- Paired axial CT (left) and PSMA PET (right), 18F-PSMA tracer
- slice 324 of 448
- PET matrix 200×200, 4.1 mm in-plane voxel size
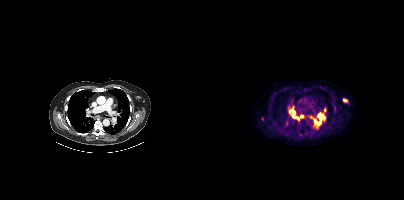
Findings: Coordinates are pixels of the whole 404×200 image, on the PET (right) panel. PSMA-avid tumor lesion bounding boxes (x0,y0,x1,y1): [288,106,298,119], [317,113,325,127], [309,116,316,122], [343,98,347,102]. Small PSMA-avid foci (2 to 4 PET voxels across) near (center x, center y): (324, 110), (301, 116), (334, 106).